Technique: Paired axial CT (left) and PSMA PET (right), 18F tracer. slice position z = -1088 mm.
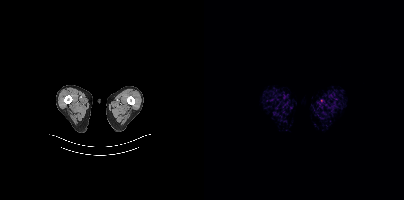
Findings: Negative for PSMA-avid disease on this slice.